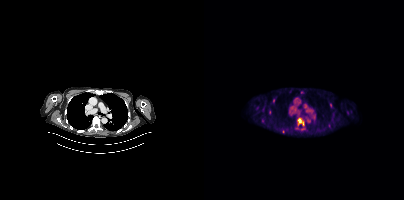
Paired axial CT (left) and PSMA PET (right), 18F tracer. Acquired on Siemens Biograph mCT Flow 20. Slice position z = -491 mm. Coordinates are pixels of the whole 404×200 image, on the PET (right) panel. (showing 2 of 3 foci) PSMA-avid tumor lesion bounding box (x1, y1, x2, y2): x1=298 y1=118 x2=304 y2=125. Small PSMA-avid focus (2 to 4 PET voxels across) near (center x, center y): (330, 105).